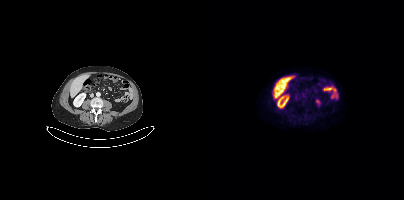
This slice has no annotated PSMA-avid lesion.